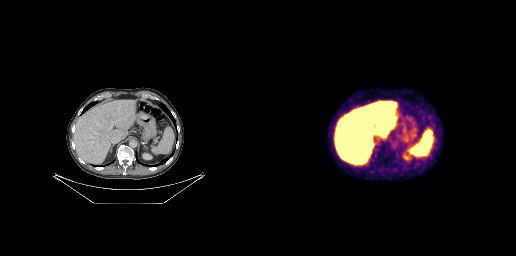
{"modality":"PSMA PET/CT","view":"axial","tracer":"[18F]PSMA-1007","image_size":[516,256],"boxes_on":"pet_panel","coord_format":"x0,y0,x1,y1","psma_avid_lesions":false}